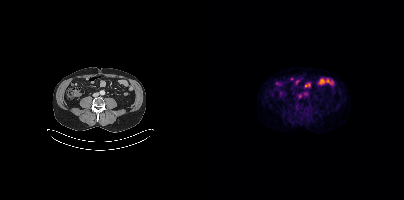
Coordinates are pixels of the whole 404×200 image, on the PET (right) panel. Small PSMA-avid focus (2 to 4 PET voxels across) near (center x, center y): (299, 96).
modality: PSMA PET/CT | tracer: 18F | view: axial